Left: CT. Right: PSMA PET, same axial level, [18F]PSMA-1007 tracer. Acquired on Siemens Biograph mCT Flow 20. Slice position z = -1295 mm. PET matrix 200×200, 4.1 mm in-plane voxel size.
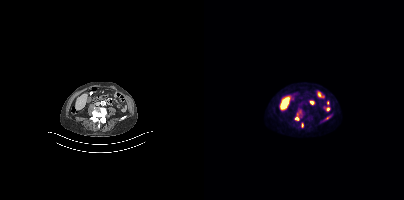
Coordinates are pixels of the whole 404×200 image, on the PET (right) panel. PSMA-avid tumor lesion bounding boxes (x1, y1, x2, y2): x1=295 y1=110 x2=302 y2=120 / x1=325 y1=116 x2=330 y2=119 / x1=301 y1=123 x2=303 y2=127.